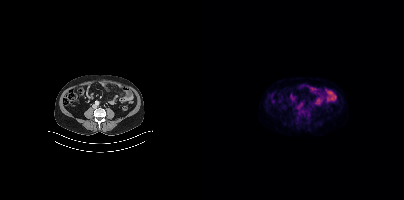
Paired axial CT (left) and PSMA PET (right), 18F-PSMA tracer. Acquired on Siemens Biograph mCT Flow 20. This slice has no annotated PSMA-avid lesion.